modality: PSMA PET/CT | tracer: 18F | view: axial | PET matrix: 200×200
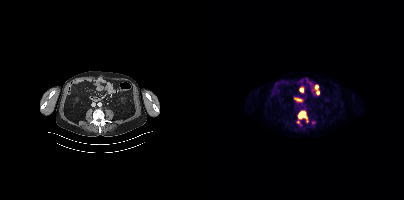
Coordinates are pixels of the whole 404×200 image, on the PET (right) panel. (showing 1 of 2 foci) PSMA-avid tumor lesion bounding box (x0, y0)-(x1, y1): (298, 111)-(307, 118).